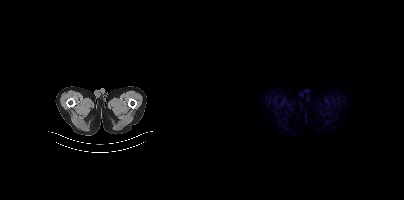
Findings: No tumor lesions annotated on this slice.
Technique: Left: CT. Right: PSMA PET, same axial level, 18F tracer.